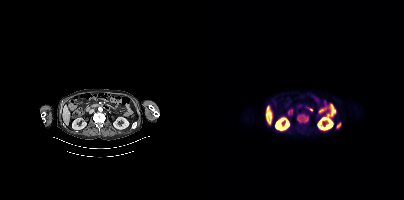
Coordinates are pixels of the whole 404×200 image, on the PET (right) panel. PSMA-avid tumor lesion bounding boxes (x1, y1, x2, y2): x1=297 y1=114 x2=308 y2=122 / x1=336 y1=122 x2=341 y2=128.